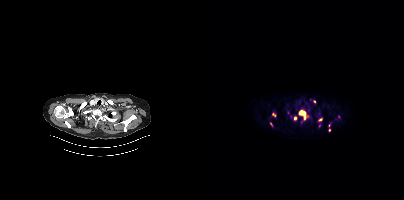
- Paired axial CT (left) and PSMA PET (right), [18F]PSMA-1007 tracer
- slice 367 of 444
- PET matrix 200×200, 4.1 mm in-plane voxel size
Findings: Coordinates are pixels of the whole 404×200 image, on the PET (right) panel. (showing 7 of 9 foci) PSMA-avid tumor lesion bounding boxes (x1, y1, x2, y2): x1=298 y1=110 x2=308 y2=120; x1=294 y1=116 x2=296 y2=120. Small PSMA-avid foci (2 to 4 PET voxels across) near (center x, center y): (273, 114); (319, 119); (329, 130); (314, 101); (270, 123).